Two-panel axial: CT | PSMA PET, 68Ga-PSMA tracer.
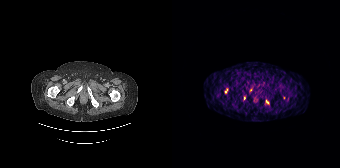
Coordinates are pixels of the whole 340×168 image, on the PET (right) panel. (showing 3 of 4 foci) PSMA-avid tumor lesion bounding boxes (x0,y0,x1,y1): [266,100,269,104]; [225,89,227,93]. Small PSMA-avid focus (2 to 4 PET voxels across) near (center x, center y): (244, 98).